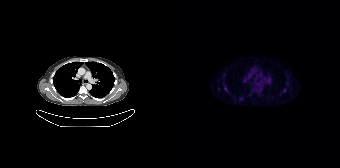
Coordinates are pixels of the whole 340×168 image, on the PET (right) panel. PSMA-avid tumor lesion bounding boxes (x0,y0,x1,y1): [239,97,243,100] [224,86,227,91]. Small PSMA-avid focus (2 to 4 PET voxels across) near (center x, center y): (218, 88).